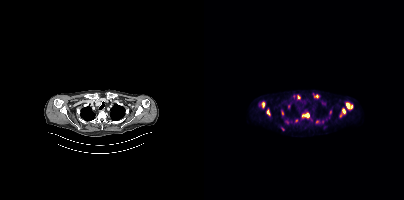
Paired axial CT (left) and PSMA PET (right), 18F tracer. Acquired on Siemens Biograph mCT Flow 20. Slice 295 of 401.
Coordinates are pixels of the whole 404×200 image, on the PET (right) panel. PSMA-avid tumor lesion bounding boxes (partial; 2 more foci not listed):
| # | x0 | y0 | x1 | y1 |
|---|---|---|---|---|
| 1 | 346 | 102 | 352 | 109 |
| 2 | 340 | 108 | 345 | 117 |
| 3 | 302 | 113 | 309 | 117 |
| 4 | 297 | 95 | 300 | 99 |
| 5 | 262 | 102 | 264 | 107 |
| 6 | 267 | 110 | 270 | 115 |
| 7 | 314 | 94 | 318 | 97 |
| 8 | 288 | 104 | 290 | 108 |
Small PSMA-avid foci (2 to 4 PET voxels across) near (center x, center y): (296, 120); (317, 121); (330, 112); (282, 113); (282, 129).